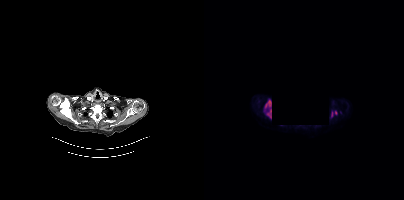
{"modality":"PSMA PET/CT","view":"axial","tracer":"18F-PSMA","image_size":[404,200],"boxes_on":"pet_panel","coord_format":"x0,y0,x1,y1","lesion_bboxes":[[265,100,271,119],[331,112,332,116]],"small_foci_centers":[[336,112]],"redaction":"region redacted"}